Two-panel axial: CT | PSMA PET, 18F-PSMA tracer. Acquired on Siemens Biograph mCT Flow 20. Slice 186 of 425.
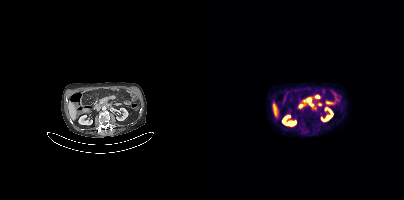
Coordinates are pixels of the whole 404×200 image, on the PET (right) panel. PSMA-avid tumor lesion bounding boxes (partial; 1 more focus not listed):
| # | x0 | y0 | x1 | y1 |
|---|---|---|---|---|
| 1 | 303 | 97 | 312 | 102 |
| 2 | 314 | 95 | 320 | 98 |